modality: PSMA PET/CT | tracer: 68Ga | view: axial
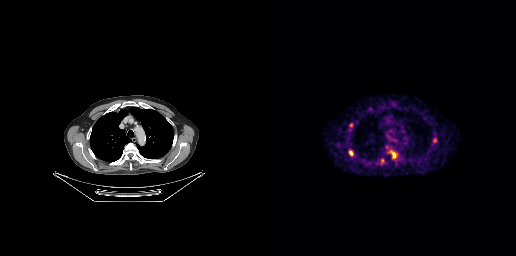
Coordinates are pixels of the whole 516×256 image, on the PET (right) panel. PSMA-avid tumor lesion bounding boxes (x0,y0,x1,y1): [380,160,384,164]; [349,151,352,155]; [393,153,395,157]. Small PSMA-avid focus (2 to 4 PET voxels across) near (center x, center y): (434, 140).